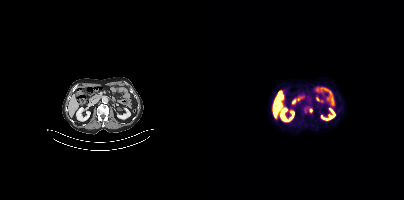
Findings: Coordinates are pixels of the whole 404×200 image, on the PET (right) panel. PSMA-avid tumor lesion bounding box (x0,y0,x1,y1): [309,108,312,112].
Technique: Left: CT. Right: PSMA PET, same axial level, 18F-PSMA tracer. slice position z = -697 mm.